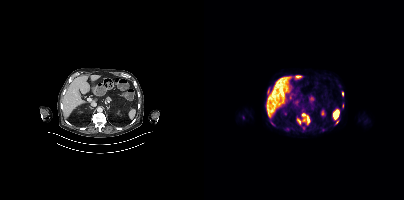
Left: CT. Right: PSMA PET, same axial level, [18F]PSMA-1007 tracer. PET matrix 200×200, 4.1 mm in-plane voxel size.
Coordinates are pixels of the whole 404×200 image, on the PET (right) panel. PSMA-avid tumor lesion bounding boxes (partial; 1 more focus not listed):
| # | x0 | y0 | x1 | y1 |
|---|---|---|---|---|
| 1 | 303 | 117 | 309 | 122 |
| 2 | 297 | 119 | 300 | 123 |
| 3 | 267 | 88 | 269 | 92 |
| 4 | 342 | 103 | 343 | 107 |
Small PSMA-avid foci (2 to 4 PET voxels across) near (center x, center y): (342, 94); (303, 114); (303, 128); (337, 120).